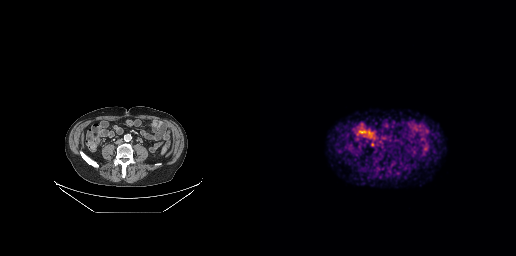
Technique: Paired axial CT (left) and PSMA PET (right), 68Ga tracer. acquired on GE Discovery 690.
Findings: Coordinates are pixels of the whole 516×256 image, on the PET (right) panel. Small PSMA-avid focus (2 to 4 PET voxels across) near (center x, center y): (372, 144).